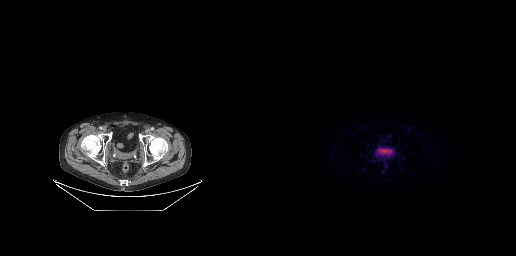
modality: PSMA PET/CT | tracer: 68Ga-PSMA | view: axial
No tumor lesions annotated on this slice.